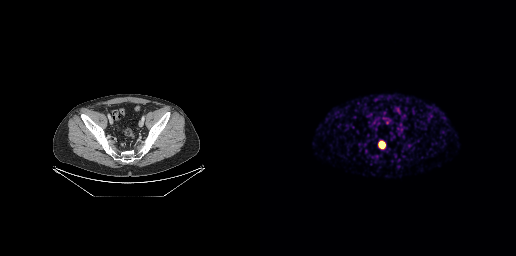
Coordinates are pixels of the whole 516×256 image, on the PET (right) panel. PSMA-avid tumor lesion bounding boxes:
| # | x0 | y0 | x1 | y1 |
|---|---|---|---|---|
| 1 | 379 | 142 | 384 | 147 |
Left: CT. Right: PSMA PET, same axial level, [68Ga]Ga-PSMA-11 tracer. Slice position z = -814 mm.